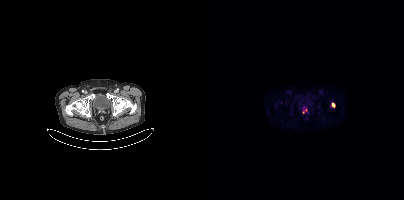
{"modality":"PSMA PET/CT","view":"axial","tracer":"18F","image_size":[404,200],"boxes_on":"pet_panel","coord_format":"x0,y0,x1,y1","lesion_bboxes":[[303,109,307,112]],"small_foci_centers":[[333,104]]}